modality: PSMA PET/CT | tracer: [18F]PSMA-1007 | view: axial
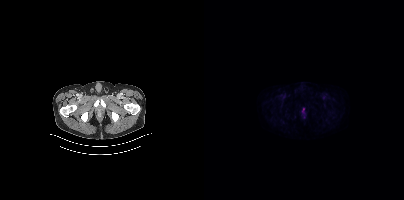
Negative for PSMA-avid disease on this slice.